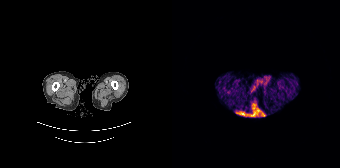
{"modality":"PSMA PET/CT","view":"axial","tracer":"[68Ga]Ga-PSMA-11","image_size":[340,168],"boxes_on":"pet_panel","coord_format":"x0,y0,x1,y1","psma_avid_lesions":false}